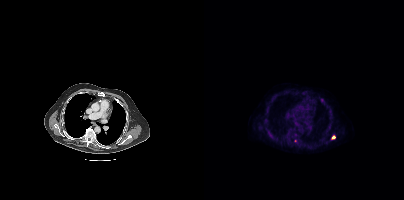
Coordinates are pixels of the whole 404×200 image, on the PET (right) panel. Small PSMA-avid foci (2 to 4 PET voxels across) near (center x, center y): (333, 137) / (295, 140).